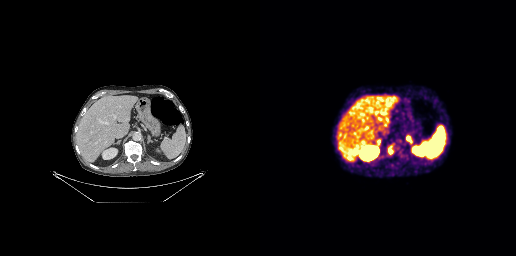
Coordinates are pixels of the whole 516×256 image, on the PET (right) panel. PSMA-avid tumor lesion bounding boxes (x0, y0)-(x1, y1): (388, 146)-(392, 153); (406, 136)-(410, 140). Small PSMA-avid focus (2 to 4 PET voxels across) near (center x, center y): (378, 141).